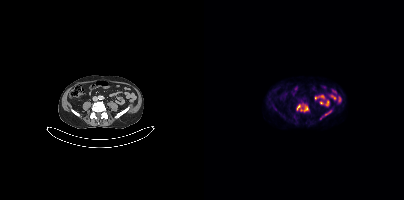
{"image_size":[404,200],"boxes_on":"pet_panel","coord_format":"x0,y0,x1,y1","partial":true,"lesion_bboxes":[[300,105,308,111],[297,104,300,110],[324,110,331,115]],"modality":"PSMA PET/CT","view":"axial","tracer":"[18F]PSMA-1007"}